Two-panel axial: CT | PSMA PET, 18F tracer.
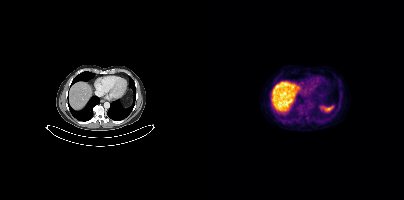
No PSMA-avid tumor lesions on this slice.